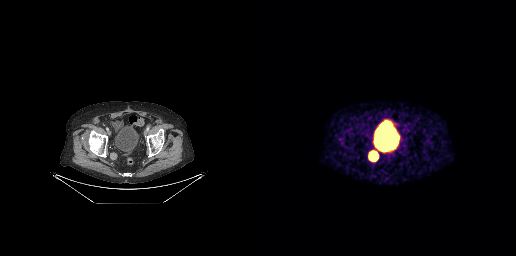
Coordinates are pixels of the whole 516×256 image, on the PET (right) panel. PSMA-avid tumor lesion bounding boxes:
| # | x0 | y0 | x1 | y1 |
|---|---|---|---|---|
| 1 | 370 | 153 | 377 | 159 |
Two-panel axial: CT | PSMA PET, 68Ga-PSMA tracer.